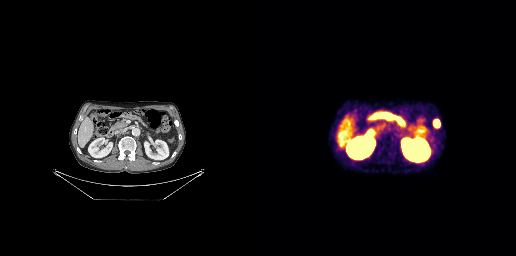
modality: PSMA PET/CT | tracer: [68Ga]Ga-PSMA-11 | view: axial
Coordinates are pixels of the whole 516×256 image, on the PET (right) panel. PSMA-avid tumor lesion bounding box (x0, y0)-(x1, y1): (433, 119)-(440, 127).